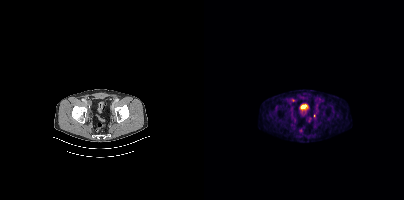
Technique: Left: CT. Right: PSMA PET, same axial level, 18F tracer.
Findings: Coordinates are pixels of the whole 404×200 image, on the PET (right) panel. PSMA-avid tumor lesion bounding box (x0, y0)-(x1, y1): (291, 98)-(295, 101). Small PSMA-avid focus (2 to 4 PET voxels across) near (center x, center y): (314, 115).